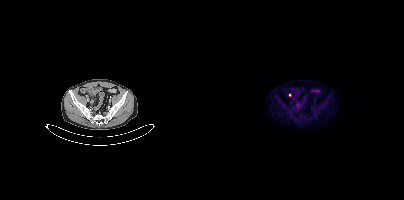
{"modality":"PSMA PET/CT","view":"axial","tracer":"18F","image_size":[404,200],"boxes_on":"pet_panel","coord_format":"x0,y0,x1,y1","lesion_bboxes":[],"small_foci_centers":[[289,94]]}